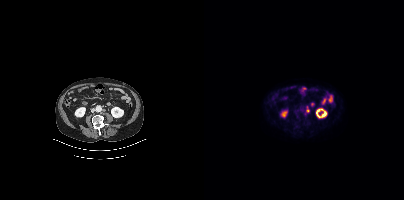
{"modality":"PSMA PET/CT","view":"axial","tracer":"18F-PSMA","image_size":[404,200],"boxes_on":"pet_panel","coord_format":"x0,y0,x1,y1","lesion_bboxes":[[305,107,309,114]]}